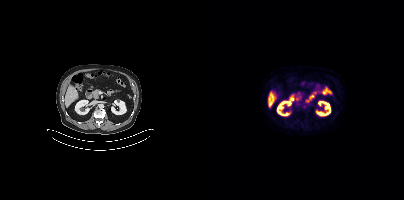
This slice has no annotated PSMA-avid lesion.